modality: PSMA PET/CT | tracer: [18F]PSMA-1007 | view: axial | PET matrix: 200×200
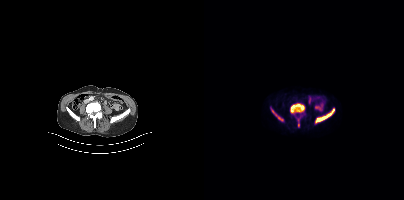
Coordinates are pixels of the whole 404×200 image, on the PET (right) panel. (showing 5 of 7 foci) PSMA-avid tumor lesion bounding boxes (x0, y0)-(x1, y1): (290, 103)-(304, 113) | (315, 109)-(334, 122) | (272, 110)-(276, 115). Small PSMA-avid foci (2 to 4 PET voxels across) near (center x, center y): (279, 118) | (298, 125).